- Left: CT. Right: PSMA PET, same axial level, [18F]PSMA-1007 tracer
- acquired on Siemens Biograph mCT Flow 20
- slice position z = -950 mm
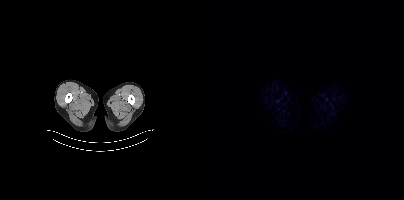
Findings: No PSMA-avid tumor lesions on this slice.